modality: PSMA PET/CT | tracer: 18F-PSMA | view: axial | redaction: privacy mask (black rectangle)
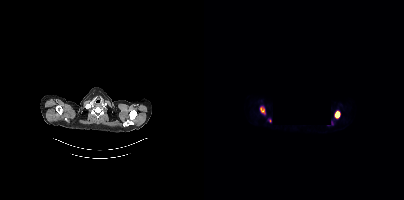
Coordinates are pixels of the whole 404×200 image, on the PET (right) panel. (showing 2 of 3 foci) PSMA-avid tumor lesion bounding boxes (x0, y0)-(x1, y1): (335, 111)-(340, 118) / (260, 108)-(264, 112).